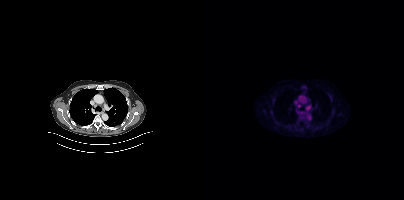
{"modality":"PSMA PET/CT","view":"axial","tracer":"18F-PSMA","image_size":[404,200],"boxes_on":"pet_panel","coord_format":"x0,y0,x1,y1","psma_avid_lesions":false}